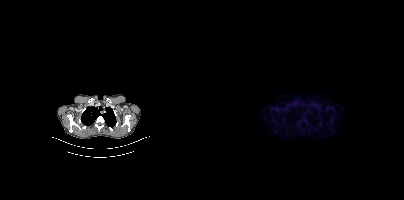
No PSMA-avid tumor lesions on this slice.